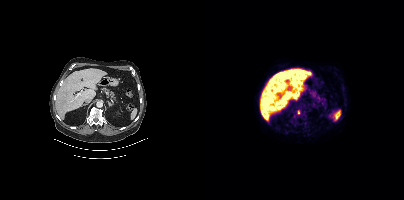
Coordinates are pixels of the whole 404×200 image, on the PET (right) panel. PSMA-avid tumor lesion bounding box (x0, y0)-(x1, y1): (297, 110)-(299, 114).